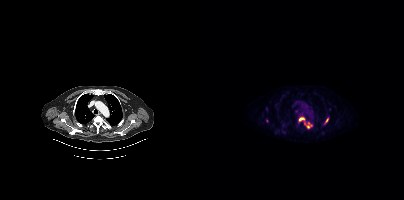
{"modality":"PSMA PET/CT","view":"axial","tracer":"18F-PSMA","image_size":[404,200],"boxes_on":"pet_panel","coord_format":"x0,y0,x1,y1","partial":true,"lesion_bboxes":[[299,118,312,127],[325,118,328,122]],"small_foci_centers":[[267,121],[295,110]]}